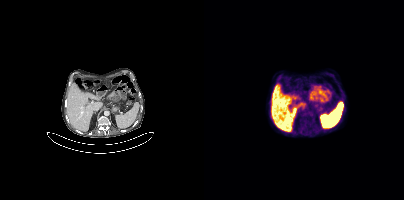
{"image_size":[404,200],"boxes_on":"pet_panel","coord_format":"x0,y0,x1,y1","psma_avid_lesions":false,"modality":"PSMA PET/CT","view":"axial","tracer":"[18F]PSMA-1007"}